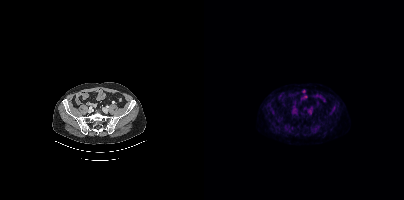
modality: PSMA PET/CT | tracer: 18F | view: axial | PET matrix: 200×200
Negative for PSMA-avid disease on this slice.